Left: CT. Right: PSMA PET, same axial level, [18F]PSMA-1007 tracer. Acquired on Siemens Biograph mCT Flow 20. PET matrix 200×200, 4.1 mm in-plane voxel size.
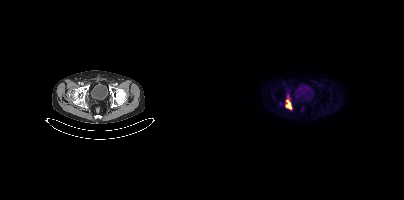
Coordinates are pixels of the whole 404×200 image, on the PET (right) panel. PSMA-avid tumor lesion bounding boxes:
| # | x0 | y0 | x1 | y1 |
|---|---|---|---|---|
| 1 | 285 | 99 | 291 | 109 |
Small PSMA-avid focus (2 to 4 PET voxels across) near (center x, center y): (287, 96).